Left: CT. Right: PSMA PET, same axial level, [68Ga]Ga-PSMA-11 tracer. Acquired on GE Discovery 690. Slice position z = -614 mm.
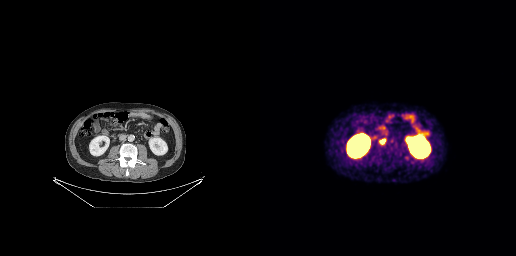
Coordinates are pixels of the whole 516×256 image, on the PET (right) panel. PSMA-avid tumor lesion bounding box (x0,y0,x1,y1): [379,138,385,144].